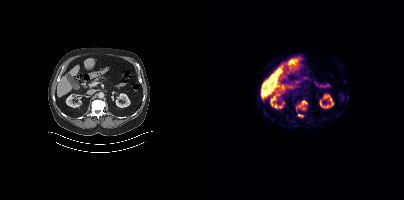
modality: PSMA PET/CT | tracer: 18F-PSMA | view: axial | PET matrix: 200×200
Coordinates are pixels of the whole 404×200 image, on the PET (right) panel. PSMA-avid tumor lesion bounding boxes (x1, y1, x2, y2): x1=296 y1=100 x2=307 y2=109 / x1=298 y1=114 x2=303 y2=117.